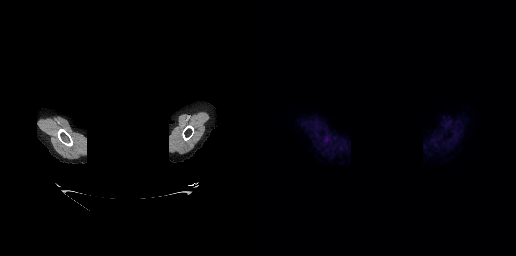
Privacy masking over the head, with the pixels inside a rectangle set to black.
This slice has no annotated PSMA-avid lesion.